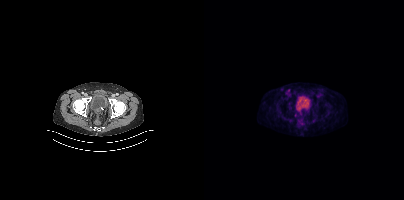
Technique: Left: CT. Right: PSMA PET, same axial level, 18F tracer. acquired on Siemens Biograph mCT Flow 20. slice position z = -1482 mm. PET matrix 200×200, 4.1 mm in-plane voxel size.
Findings: Only PSMA-avid lesion pieces thinner than 2 PET voxels on this slice (not listed).